Technique: Paired axial CT (left) and PSMA PET (right), [18F]PSMA-1007 tracer. acquired on Siemens Biograph mCT Flow 20. slice position z = -120 mm. PET matrix 200×200, 4.1 mm in-plane voxel size.
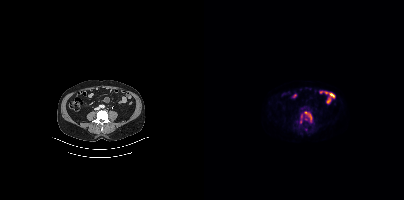
Findings: Coordinates are pixels of the whole 404×200 image, on the PET (right) panel. (showing 1 of 2 foci) Small PSMA-avid focus (2 to 4 PET voxels across) near (center x, center y): (305, 112).